Two-panel axial: CT | PSMA PET, [18F]PSMA-1007 tracer. PET matrix 200×200, 4.1 mm in-plane voxel size.
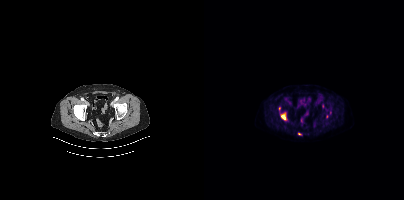
Coordinates are pixels of the whole 404×200 image, on the PET (right) panel. (showing 2 of 4 foci) PSMA-avid tumor lesion bounding box (x0, y0)-(x1, y1): (281, 113)-(285, 119). Small PSMA-avid focus (2 to 4 PET voxels across) near (center x, center y): (299, 133).